Paired axial CT (left) and PSMA PET (right), 18F tracer. Slice 257 of 421. PET matrix 200×200, 4.1 mm in-plane voxel size.
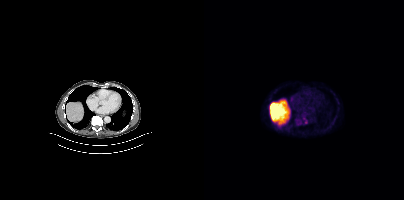
Coordinates are pixels of the whole 404×200 image, on the PET (right) panel. Small PSMA-avid focus (2 to 4 PET voxels across) near (center x, center y): (305, 122).